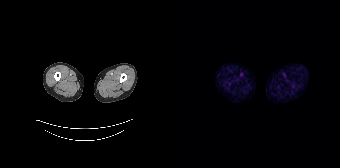
No PSMA-avid tumor lesions on this slice. Paired axial CT (left) and PSMA PET (right), [68Ga]Ga-PSMA-11 tracer. Acquired on Siemens Biograph 64-4R TruePoint. PET matrix 168×168, 4.1 mm in-plane voxel size.